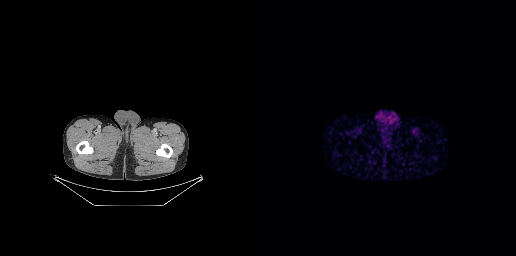
{"modality":"PSMA PET/CT","view":"axial","tracer":"68Ga-PSMA","image_size":[516,256],"boxes_on":"pet_panel","coord_format":"x0,y0,x1,y1","psma_avid_lesions":false}